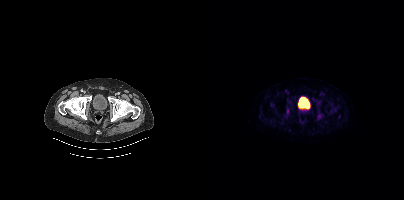
modality: PSMA PET/CT | tracer: 18F | view: axial | PET matrix: 200×200
Coordinates are pixels of the whole 404×200 image, on the PET (right) panel. PSMA-avid tumor lesion bounding boxes (x1, y1, x2, y2): x1=287 y1=100 x2=293 y2=106 | x1=285 y1=107 x2=289 y2=116 | x1=317 y1=114 x2=322 y2=119 | x1=315 y1=100 x2=320 y2=105 | x1=270 y1=103 x2=274 y2=107 | x1=301 y1=109 x2=305 y2=112. Small PSMA-avid focus (2 to 4 PET voxels across) near (center x, center y): (329, 103).